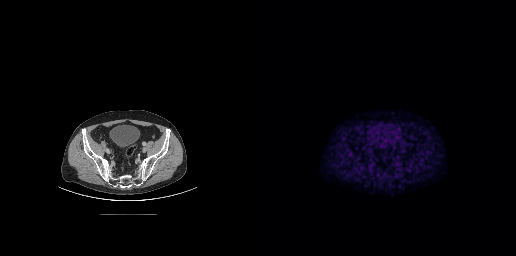
- Left: CT. Right: PSMA PET, same axial level, 18F-PSMA tracer
- slice position z = -604 mm
Findings: No tumor lesions annotated on this slice.